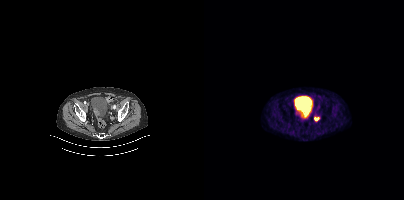
{"modality":"PSMA PET/CT","view":"axial","tracer":"[68Ga]Ga-PSMA-11","image_size":[404,200],"boxes_on":"pet_panel","coord_format":"x0,y0,x1,y1","lesion_bboxes":[[314,117,319,120]]}